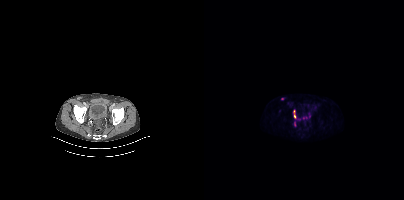
Paired axial CT (left) and PSMA PET (right), 18F-PSMA tracer. Acquired on Siemens Biograph mCT Flow 20. PET matrix 200×200, 4.1 mm in-plane voxel size.
Coordinates are pixels of the whole 404×200 image, on the PET (right) panel. PSMA-avid tumor lesion bounding boxes (partial; 1 more focus not listed):
| # | x0 | y0 | x1 | y1 |
|---|---|---|---|---|
| 1 | 293 | 110 | 296 | 118 |
Small PSMA-avid focus (2 to 4 PET voxels across) near (center x, center y): (282, 98).